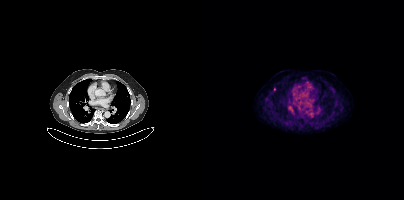
modality: PSMA PET/CT | tracer: 18F | view: axial
Only PSMA-avid lesion pieces thinner than 2 PET voxels on this slice (not listed).